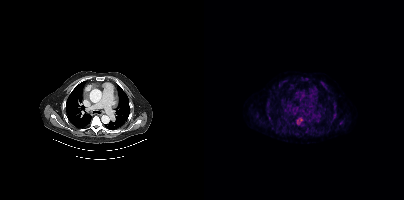
modality: PSMA PET/CT | tracer: [18F]PSMA-1007 | view: axial | PET matrix: 200×200
Coordinates are pixels of the whole 404×200 image, on the PET (right) panel. PSMA-avid tumor lesion bounding box (x0,y0,x1,y1): [297,117,302,124].